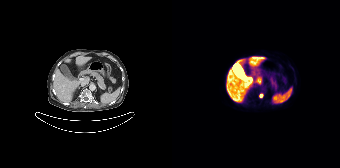
- Left: CT. Right: PSMA PET, same axial level, [18F]PSMA-1007 tracer
- slice position z = -1276 mm
Findings: Coordinates are pixels of the whole 340×168 image, on the PET (right) panel. Small PSMA-avid focus (2 to 4 PET voxels across) near (center x, center y): (260, 95).